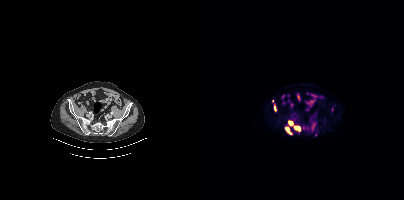
Coordinates are pixels of the whole 404×200 image, on the PET (right) panel. PSMA-avid tumor lesion bounding boxes (x0,y0,x1,y1): [294,126,300,131], [285,127,291,134], [288,121,292,125], [274,105,276,110]. Small PSMA-avid focus (2 to 4 PET voxels across) near (center x, center y): (272, 100).